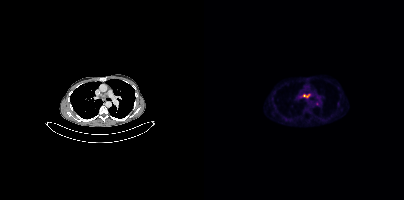
Coordinates are pixels of the whole 404×200 image, on the PET (right) panel. PSMA-avid tumor lesion bounding box (x1, y1, x2, y2): x1=304 y1=95 x2=308 y2=96. Small PSMA-avid foci (2 to 4 PET voxels across) near (center x, center y): (299, 96) / (317, 103).